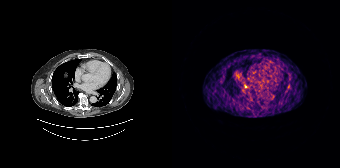
Coordinates are pixels of the whole 340×168 image, on the PET (right) panel. PSMA-avid tumor lesion bounding box (x0,y0,x1,y1): [244,84,247,88].